modality: PSMA PET/CT | tracer: [18F]PSMA-1007 | view: axial
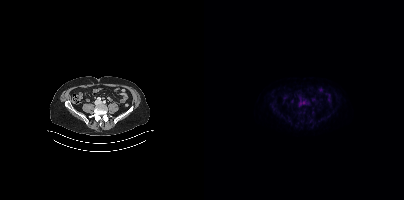
No tumor lesions annotated on this slice.